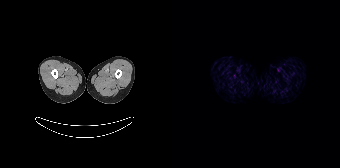
No tumor lesions annotated on this slice.